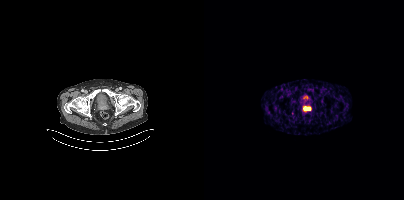
Two-panel axial: CT | PSMA PET, 68Ga-PSMA tracer. Acquired on Siemens Biograph mCT Flow 20. Slice 76 of 419. PET matrix 200×200, 4.1 mm in-plane voxel size.
Coordinates are pixels of the whole 404×200 image, on the PET (right) panel. PSMA-avid tumor lesion bounding boxes:
| # | x0 | y0 | x1 | y1 |
|---|---|---|---|---|
| 1 | 303 | 107 | 310 | 110 |